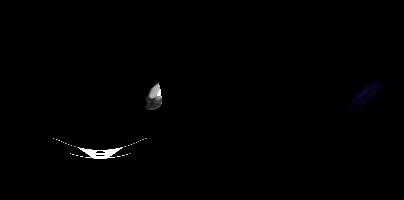
{"modality":"PSMA PET/CT","view":"axial","tracer":"18F","image_size":[404,200],"boxes_on":"pet_panel","coord_format":"x0,y0,x1,y1","de-identification":"head region blacked out before release","psma_avid_lesions":false}